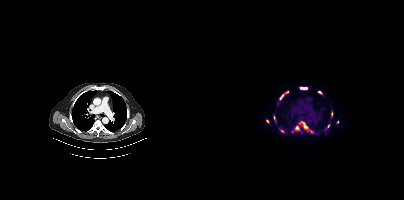
Coordinates are pixels of the whole 404×200 image, on the PET (right) panel. PSMA-avid tumor lesion bounding boxes (partial; 4 more foci not listed):
| # | x0 | y0 | x1 | y1 |
|---|---|---|---|---|
| 1 | 302 | 122 | 307 | 129 |
| 2 | 301 | 88 | 306 | 89 |
| 3 | 280 | 95 | 283 | 99 |
Small PSMA-avid foci (2 to 4 PET voxels across) near (center x, center y): (297, 127); (267, 121); (328, 126); (337, 121); (287, 91).
Paired axial CT (left) and PSMA PET (right), 18F tracer. Acquired on Siemens Biograph mCT Flow 20. Slice position z = 156 mm.